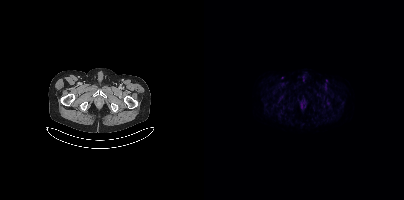
{"modality":"PSMA PET/CT","view":"axial","tracer":"[18F]PSMA-1007","image_size":[404,200],"boxes_on":"pet_panel","coord_format":"x0,y0,x1,y1","psma_avid_lesions":false}